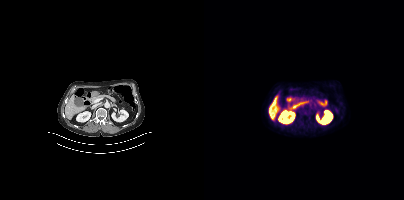
Paired axial CT (left) and PSMA PET (right), 18F tracer. Acquired on Siemens Biograph mCT Flow 20. Slice position z = -1215 mm. Negative for PSMA-avid disease on this slice.